modality: PSMA PET/CT | tracer: [18F]PSMA-1007 | view: axial
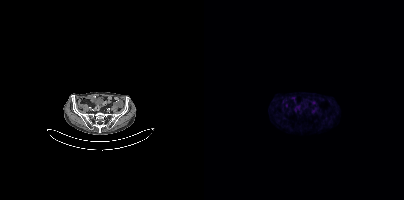
Negative for PSMA-avid disease on this slice.